Technique: Left: CT. Right: PSMA PET, same axial level, 18F-PSMA tracer. PET matrix 200×200, 4.1 mm in-plane voxel size.
Note: Face de-identified by blanking a block of the head.
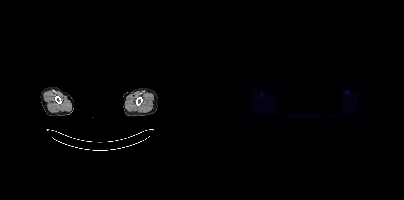
Findings: Negative for PSMA-avid disease on this slice.